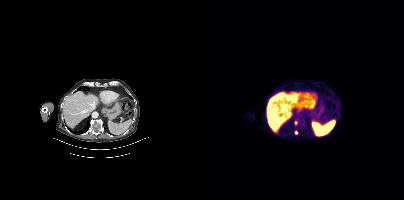
- Two-panel axial: CT | PSMA PET, [18F]PSMA-1007 tracer
- acquired on Siemens Biograph mCT Flow 20
Findings: Coordinates are pixels of the whole 404×200 image, on the PET (right) panel. Small PSMA-avid foci (2 to 4 PET voxels across) near (center x, center y): (296, 132); (296, 122).